modality: PSMA PET/CT | tracer: 18F-PSMA | view: axial | PET matrix: 200×200 | deidentification: rectangular block over head set to black
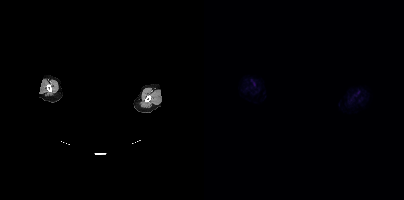
Negative for PSMA-avid disease on this slice.